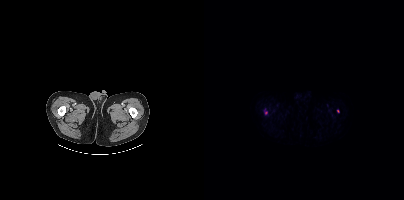
Left: CT. Right: PSMA PET, same axial level, [18F]PSMA-1007 tracer. Slice 94 of 508. PET matrix 200×200, 4.1 mm in-plane voxel size. Coordinates are pixels of the whole 404×200 image, on the PET (right) panel. PSMA-avid tumor lesion bounding box (x1, y1, x2, y2): x1=264 y1=109 x2=267 y2=114. Small PSMA-avid focus (2 to 4 PET voxels across) near (center x, center y): (338, 111).